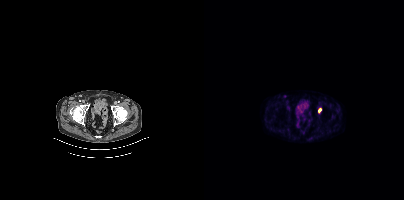
Findings: Coordinates are pixels of the whole 404×200 image, on the PET (right) panel. PSMA-avid tumor lesion bounding box (x0, y0)-(x1, y1): (318, 108)-(321, 112). Small PSMA-avid focus (2 to 4 PET voxels across) near (center x, center y): (285, 96).
Technique: Two-panel axial: CT | PSMA PET, [18F]PSMA-1007 tracer. slice position z = -1558 mm.